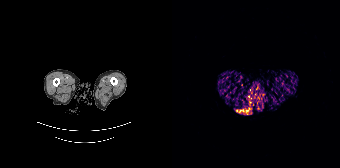
Findings: No tumor lesions annotated on this slice.
- Two-panel axial: CT | PSMA PET, 68Ga tracer
- acquired on Siemens Biograph 64-4R TruePoint
- slice position z = -834 mm